Left: CT. Right: PSMA PET, same axial level, 18F-PSMA tracer.
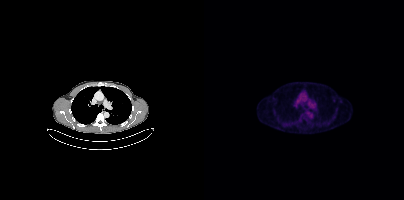
No tumor lesions annotated on this slice.